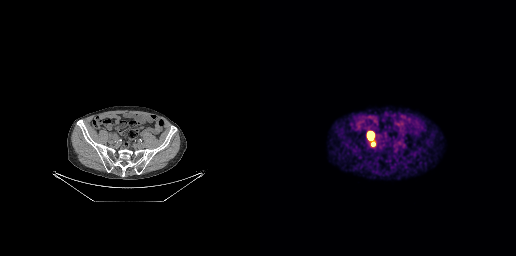
Coordinates are pixels of the whole 516×256 image, on the PET (right) panel. PSMA-avid tumor lesion bounding box (x1, y1, x2, y2): x1=368 y1=132 x2=372 y2=138. Small PSMA-avid focus (2 to 4 PET voxels across) near (center x, center y): (373, 143). Two-panel axial: CT | PSMA PET, 68Ga-PSMA tracer.